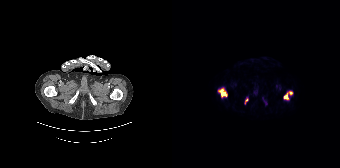
Coordinates are pixels of the whole 340×168 image, on the PET (right) panel. PSMA-avid tumor lesion bounding boxes (x1, y1, x2, y2): x1=218 y1=87 x2=227 y2=98 / x1=284 y1=91 x2=292 y2=99 / x1=245 y1=98 x2=248 y2=103.